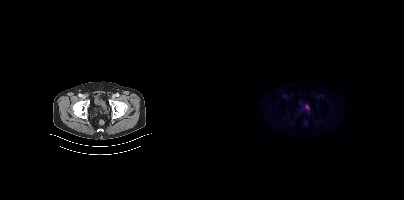
Coordinates are pixels of the whole 404×200 image, on the PET (right) panel. Small PSMA-avid focus (2 to 4 PET voxels across) near (center x, center y): (308, 113).